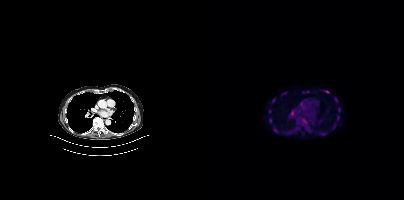
Coordinates are pixels of the whole 404×200 image, on the PET (right) panel. (showing 6 of 7 foci) PSMA-avid tumor lesion bounding boxes (x0,y0,x1,y1): [335,97,337,102], [337,115,339,120], [338,107,340,111]. Small PSMA-avid foci (2 to 4 PET voxels across) near (center x, center y): (326, 92), (270, 120), (269, 111).